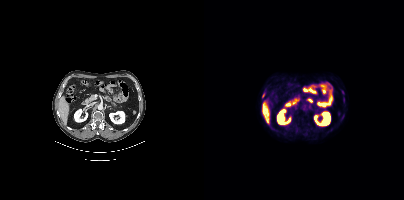
{"modality":"PSMA PET/CT","view":"axial","tracer":"18F-PSMA","image_size":[404,200],"boxes_on":"pet_panel","coord_format":"x0,y0,x1,y1","lesion_bboxes":[],"small_foci_centers":[[263,95],[342,92]]}